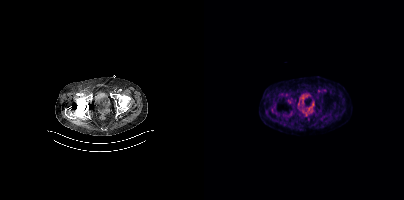
No PSMA-avid tumor lesions on this slice.